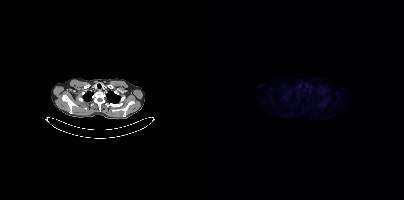
No tumor lesions annotated on this slice.